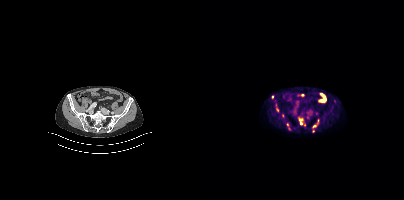
Paired axial CT (left) and PSMA PET (right), 18F-PSMA tracer. Slice 102 of 407. Coordinates are pixels of the whole 404×200 image, on the PET (right) panel. (showing 6 of 10 foci) PSMA-avid tumor lesion bounding box (x1, y1, x2, y2): x1=299 y1=118 x2=302 y2=124. Small PSMA-avid foci (2 to 4 PET voxels across) near (center x, center y): (325, 100); (314, 126); (272, 97); (289, 128); (277, 110).